Left: CT. Right: PSMA PET, same axial level, 68Ga tracer. PET matrix 200×200, 4.1 mm in-plane voxel size.
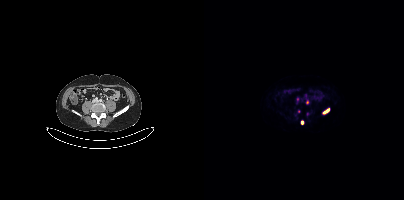
Coordinates are pixels of the whole 404×200 image, on the PET (right) panel. (showing 3 of 5 foci) PSMA-avid tumor lesion bounding boxes (x0,y0,x1,y1): [323,109,329,114], [306,100,308,104]. Small PSMA-avid focus (2 to 4 PET voxels across) near (center x, center y): (302, 122).